Left: CT. Right: PSMA PET, same axial level, 68Ga-PSMA tracer. Slice 145 of 165. Facial anatomy redacted by setting a rectangular region of the head to black.
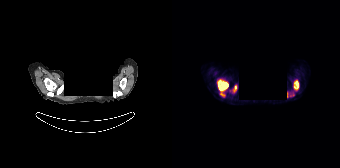
Coordinates are pixels of the whole 340×168 image, on the PET (right) panel. PSMA-avid tumor lesion bounding boxes:
| # | x0 | y0 | x1 | y1 |
|---|---|---|---|---|
| 1 | 217 | 79 | 228 | 96 |
| 2 | 293 | 80 | 299 | 90 |
| 3 | 233 | 85 | 236 | 92 |
Small PSMA-avid foci (2 to 4 PET voxels across) near (center x, center y): (290, 95); (293, 94).